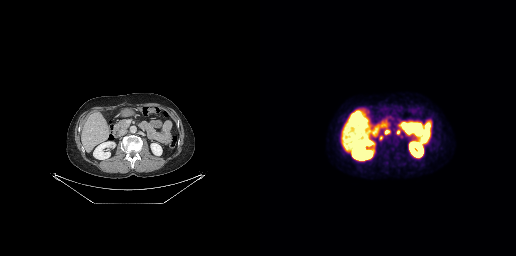
{"image_size":[516,256],"boxes_on":"pet_panel","coord_format":"x0,y0,x1,y1","lesion_bboxes":[[384,129,390,134],[396,129,400,134]],"small_foci_centers":[[381,137]],"modality":"PSMA PET/CT","view":"axial","tracer":"18F-PSMA"}